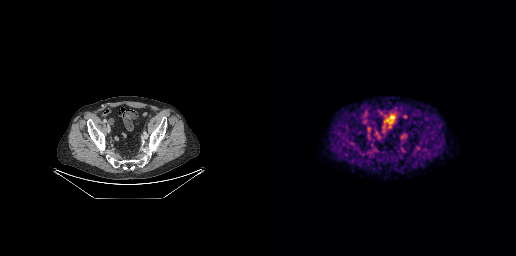
{"modality":"PSMA PET/CT","view":"axial","tracer":"[18F]PSMA-1007","image_size":[516,256],"boxes_on":"pet_panel","coord_format":"x0,y0,x1,y1","psma_avid_lesions":false}